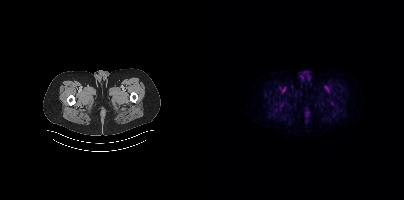
{"modality":"PSMA PET/CT","view":"axial","tracer":"[18F]PSMA-1007","image_size":[404,200],"boxes_on":"pet_panel","coord_format":"x0,y0,x1,y1","psma_avid_lesions":false}